modality: PSMA PET/CT | tracer: 18F | view: axial
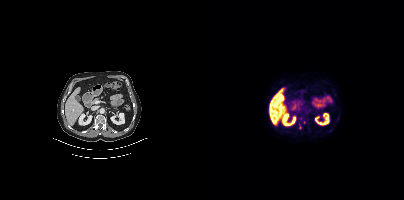
Coordinates are pixels of the whole 404×200 image, on the PET (right) panel. (showing 1 of 2 foci) Small PSMA-avid focus (2 to 4 PET voxels across) near (center x, center y): (300, 127).